Technique: Paired axial CT (left) and PSMA PET (right), 68Ga tracer. acquired on Siemens Biograph 64-4R TruePoint. PET matrix 168×168, 4.1 mm in-plane voxel size.
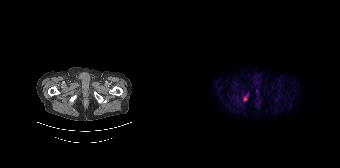
Findings: Coordinates are pixels of the whole 340×168 image, on the PET (right) panel. Small PSMA-avid focus (2 to 4 PET voxels across) near (center x, center y): (245, 99).